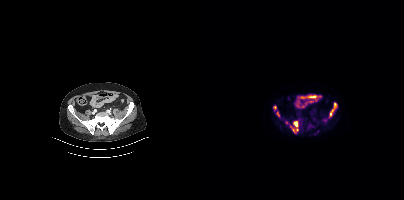
- Two-panel axial: CT | PSMA PET, [18F]PSMA-1007 tracer
- acquired on Siemens Biograph mCT Flow 20
- slice position z = -178 mm
- PET matrix 200×200, 4.1 mm in-plane voxel size
Findings: Coordinates are pixels of the whole 404×200 image, on the PET (right) panel. (showing 6 of 8 foci) PSMA-avid tumor lesion bounding boxes (x0, y0)-(x1, y1): (293, 121)-(298, 126); (330, 109)-(334, 115); (334, 103)-(336, 107). Small PSMA-avid foci (2 to 4 PET voxels across) near (center x, center y): (297, 129); (274, 107); (293, 130).